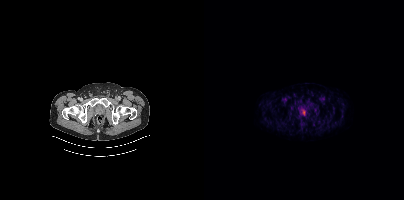
Paired axial CT (left) and PSMA PET (right), [18F]PSMA-1007 tracer. Acquired on Siemens Biograph mCT Flow 20. Slice position z = -908 mm.
Coordinates are pixels of the whole 404×200 image, on the PET (right) panel. PSMA-avid tumor lesion bounding boxes:
| # | x0 | y0 | x1 | y1 |
|---|---|---|---|---|
| 1 | 302 | 110 | 305 | 115 |